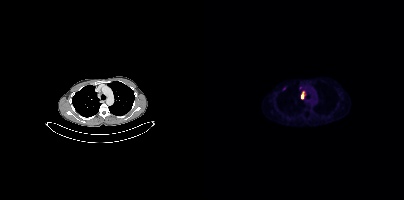
Coordinates are pixels of the whole 404×200 image, on the PET (right) panel. (showing 2 of 3 foci) PSMA-avid tumor lesion bounding box (x0,y0,x1,y1): [301,92,304,98]. Small PSMA-avid focus (2 to 4 PET voxels across) near (center x, center y): (301, 87).